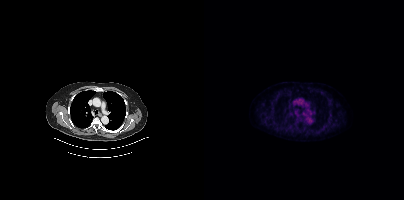
{"modality":"PSMA PET/CT","view":"axial","tracer":"18F","image_size":[404,200],"boxes_on":"pet_panel","coord_format":"x0,y0,x1,y1","psma_avid_lesions":false}